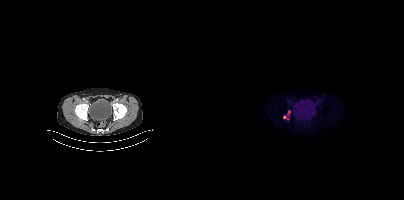
Technique: Two-panel axial: CT | PSMA PET, 18F-PSMA tracer. acquired on Siemens Biograph mCT Flow 20. slice 67 of 377.
Findings: Coordinates are pixels of the whole 404×200 image, on the PET (right) panel. (showing 1 of 3 foci) Small PSMA-avid focus (2 to 4 PET voxels across) near (center x, center y): (284, 117).